Paired axial CT (left) and PSMA PET (right), 18F tracer.
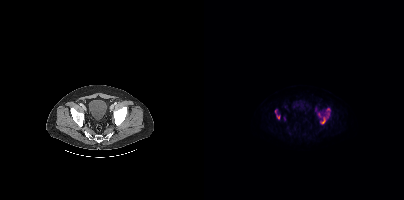
Coordinates are pixels of the whole 404×200 image, on the PET (right) panel. PSMA-avid tumor lesion bounding boxes (partial; 1 more focus not listed):
| # | x0 | y0 | x1 | y1 |
|---|---|---|---|---|
| 1 | 320 | 108 | 330 | 124 |
| 2 | 275 | 109 | 279 | 119 |
| 3 | 317 | 112 | 322 | 116 |